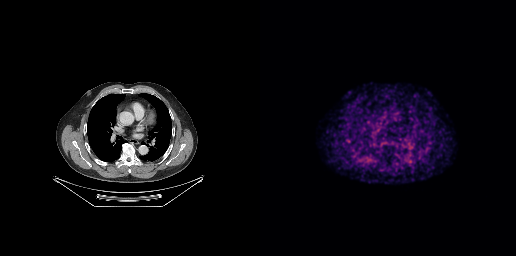
No PSMA-avid tumor lesions on this slice.